Two-panel axial: CT | PSMA PET, 18F tracer. Slice position z = 2 mm. PET matrix 200×200, 4.1 mm in-plane voxel size.
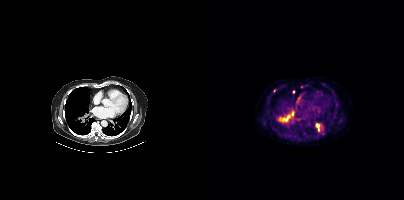
Coordinates are pixels of the whole 404×200 image, on the PET (right) panel. PSMA-avid tumor lesion bounding boxes:
| # | x0 | y0 | x1 | y1 |
|---|---|---|---|---|
| 1 | 278 | 116 | 290 | 121 |
| 2 | 316 | 124 | 322 | 131 |
| 3 | 291 | 111 | 293 | 115 |
Small PSMA-avid foci (2 to 4 PET voxels across) near (center x, center y): (301, 87); (293, 91); (274, 90).